modality: PSMA PET/CT | tracer: 68Ga-PSMA | view: axial
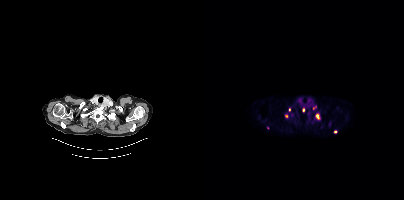
Coordinates are pixels of the whole 404×200 image, on the PET (right) panel. PSMA-avid tumor lesion bounding box (x0, y0)-(x1, y1): (316, 113)-(319, 118). Small PSMA-avid foci (2 to 4 PET voxels across) near (center x, center y): (286, 116) | (289, 109) | (303, 110) | (268, 128) | (314, 107) | (335, 131).